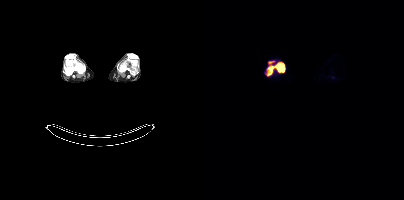
Left: CT. Right: PSMA PET, same axial level, 18F-PSMA tracer. Slice 295 of 963. PET matrix 200×200, 4.1 mm in-plane voxel size.
Coordinates are pixels of the whole 404×200 image, on the PET (right) panel. PSMA-avid tumor lesion bounding boxes:
| # | x0 | y0 | x1 | y1 |
|---|---|---|---|---|
| 1 | 268 | 61 | 284 | 75 |